- de-identified by setting a box covering the face to black before release
- Paired axial CT (left) and PSMA PET (right), 18F tracer
- PET matrix 200×200, 4.1 mm in-plane voxel size
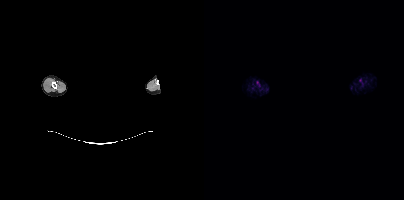
Findings: Negative for PSMA-avid disease on this slice.